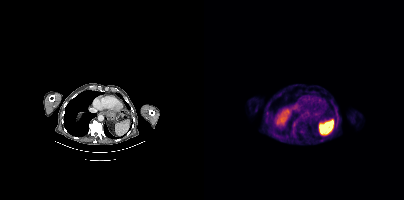
Only PSMA-avid lesion pieces thinner than 2 PET voxels on this slice (not listed).